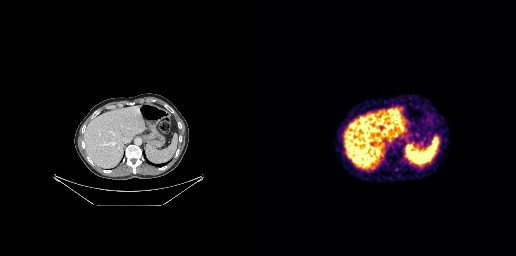
Two-panel axial: CT | PSMA PET, 68Ga tracer.
Coordinates are pixels of the whole 516×256 image, on the PET (right) panel. PSMA-avid tumor lesion bounding boxes:
| # | x0 | y0 | x1 | y1 |
|---|---|---|---|---|
| 1 | 394 | 168 | 398 | 170 |